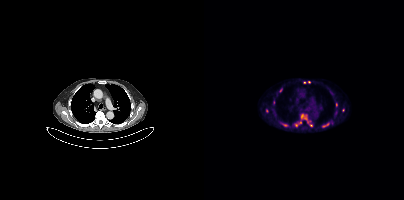
modality: PSMA PET/CT | tracer: 18F-PSMA | view: axial
Coordinates are pixels of the whole 404×200 image, on the PET (right) panel. (showing 11 of 13 foci) PSMA-avid tumor lesion bounding boxes (x1, y1, x2, y2): x1=301 y1=114 x2=306 y2=119 | x1=322 y1=123 x2=329 y2=127 | x1=283 y1=124 x2=287 y2=126. Small PSMA-avid foci (2 to 4 PET voxels across) near (center x, center y): (280, 90) | (336, 104) | (311, 125) | (309, 81) | (304, 82) | (266, 110) | (300, 122) | (296, 125).